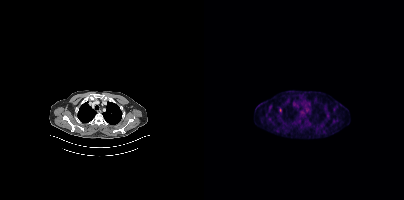
{"modality":"PSMA PET/CT","view":"axial","tracer":"18F","image_size":[404,200],"boxes_on":"pet_panel","coord_format":"x0,y0,x1,y1","lesion_bboxes":[],"small_foci_centers":[[280,110]]}